modality: PSMA PET/CT | tracer: 18F | view: axial
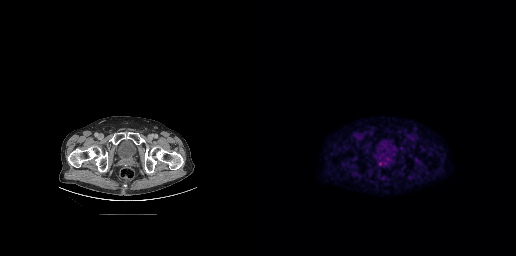
Coordinates are pixels of the whole 516×256 image, on the PET (right) panel. Small PSMA-avid focus (2 to 4 PET voxels across) near (center x, center y): (380, 164).